modality: PSMA PET/CT | tracer: [68Ga]Ga-PSMA-11 | view: axial
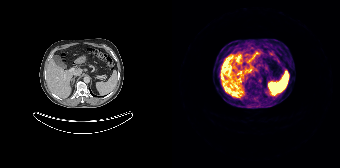
Negative for PSMA-avid disease on this slice.